Left: CT. Right: PSMA PET, same axial level, 18F tracer. Slice 374 of 397. PET matrix 200×200, 4.1 mm in-plane voxel size. Head region blanked for anonymization (face removed).
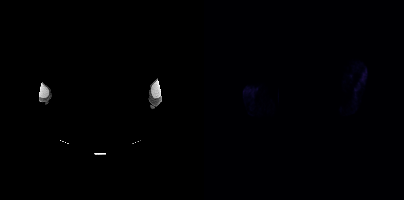
No tumor lesions annotated on this slice.